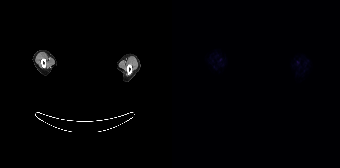
Technique: Left: CT. Right: PSMA PET, same axial level, 18F-PSMA tracer. slice 159 of 165. PET matrix 168×168, 4.1 mm in-plane voxel size.
Note: The head region is masked for de-identification.
Findings: Negative for PSMA-avid disease on this slice.